modality: PSMA PET/CT | tracer: [18F]PSMA-1007 | view: axial
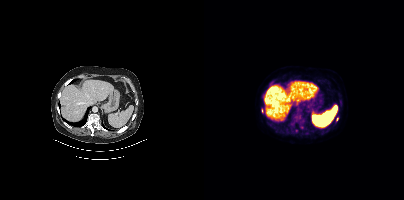
Coordinates are pixels of the whole 404×200 image, on the PET (right) panel. Small PSMA-avid foci (2 to 4 PET voxels across) near (center x, center y): (337, 119) (262, 110).